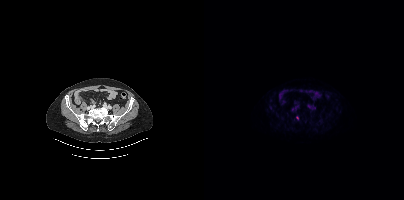
Coordinates are pixels of the whole 404×200 image, on the PET (right) panel. Small PSMA-avid focus (2 to 4 PET voxels across) near (center x, center y): (297, 117). Paired axial CT (left) and PSMA PET (right), 18F tracer. Acquired on Siemens Biograph mCT Flow 20. PET matrix 200×200, 4.1 mm in-plane voxel size.